Left: CT. Right: PSMA PET, same axial level, 68Ga-PSMA tracer. Slice 17 of 409.
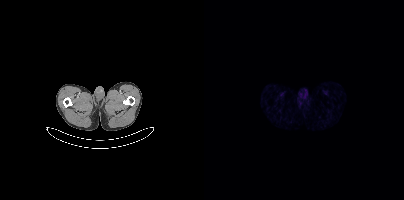
No PSMA-avid tumor lesions on this slice.